Left: CT. Right: PSMA PET, same axial level, 18F-PSMA tracer. Acquired on GE Discovery 690. Slice position z = -158 mm.
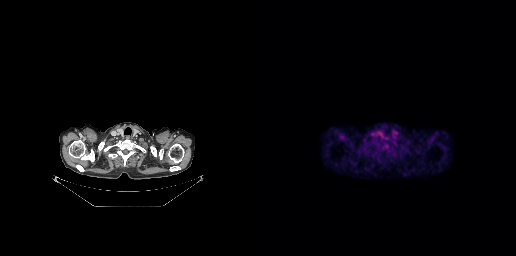
No tumor lesions annotated on this slice.